modality: PSMA PET/CT | tracer: [68Ga]Ga-PSMA-11 | view: axial | PET matrix: 200×200
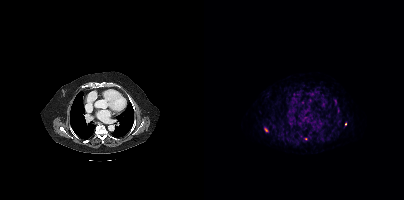
Coordinates are pixels of the whole 404×200 image, on the PET (right) panel. (showing 2 of 3 foci) Small PSMA-avid foci (2 to 4 PET voxels across) near (center x, center y): (266, 129) / (345, 124).